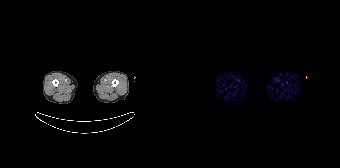
{"modality":"PSMA PET/CT","view":"axial","tracer":"68Ga-PSMA","image_size":[340,168],"boxes_on":"pet_panel","coord_format":"x0,y0,x1,y1","psma_avid_lesions":false}